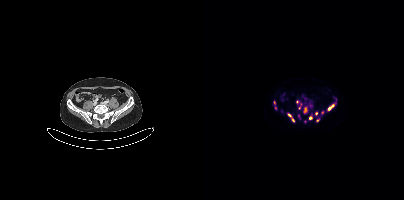
Coordinates are pixels of the whole 404×200 image, on the PET (right) panel. (showing 12 of 16 foci) PSMA-avid tumor lesion bounding boxes (x1, y1, x2, y2): x1=288 y1=114 x2=294 y2=122; x1=304 y1=107 x2=306 y2=112. Small PSMA-avid foci (2 to 4 PET voxels across) near (center x, center y): (316, 113); (310, 118); (297, 101); (274, 102); (299, 107); (329, 108); (299, 117); (275, 107); (332, 107); (317, 120).